Paired axial CT (left) and PSMA PET (right), 68Ga-PSMA tracer. Acquired on Siemens Biograph 64-4R TruePoint. Slice 30 of 165.
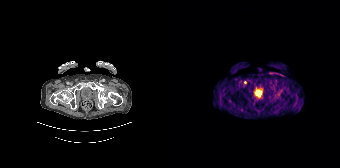
Only PSMA-avid lesion pieces thinner than 2 PET voxels on this slice (not listed).